- Two-panel axial: CT | PSMA PET, 68Ga tracer
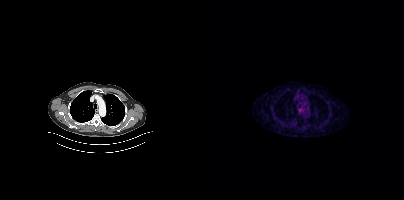
Findings: No tumor lesions annotated on this slice.